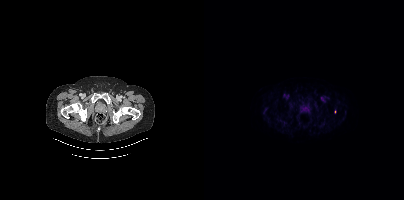
{"modality":"PSMA PET/CT","view":"axial","tracer":"18F","image_size":[404,200],"boxes_on":"pet_panel","coord_format":"x0,y0,x1,y1","lesion_bboxes":[],"small_foci_centers":[[335,111]]}